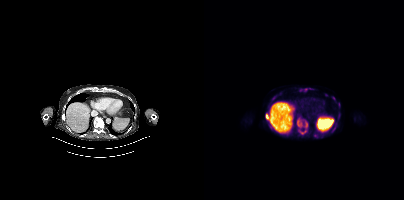
{"modality":"PSMA PET/CT","view":"axial","tracer":"18F-PSMA","image_size":[404,200],"boxes_on":"pet_panel","coord_format":"x0,y0,x1,y1","partial":true,"lesion_bboxes":[[297,118,307,126],[298,130,307,134],[266,114,269,120]],"small_foci_centers":[[315,135],[306,89],[334,98],[274,97],[326,94]]}